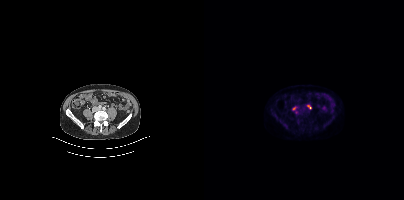
Technique: Left: CT. Right: PSMA PET, same axial level, 18F tracer.
Findings: Coordinates are pixels of the whole 404×200 image, on the PET (right) panel. Small PSMA-avid focus (2 to 4 PET voxels across) near (center x, center y): (309, 106).